Technique: Paired axial CT (left) and PSMA PET (right), [18F]PSMA-1007 tracer. acquired on GE Discovery 690. PET matrix 256×256, 2.7 mm in-plane voxel size.
Note: Any black rectangle over the head is a privacy mask, not anatomy.
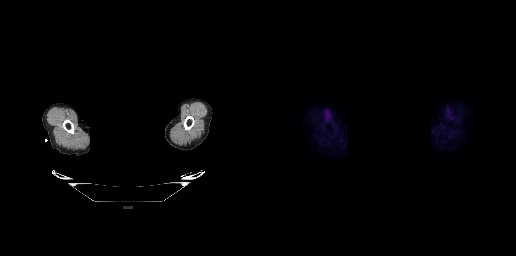
Findings: No tumor lesions annotated on this slice.